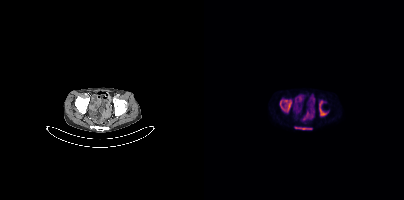
- Paired axial CT (left) and PSMA PET (right), [18F]PSMA-1007 tracer
- acquired on Siemens Biograph mCT Flow 20
- slice position z = -952 mm
Findings: Coordinates are pixels of the whole 404×200 image, on the PET (right) panel. PSMA-avid tumor lesion bounding boxes (x0,y0,x1,y1): [280,99,291,111], [319,101,326,116], [295,127,311,129].